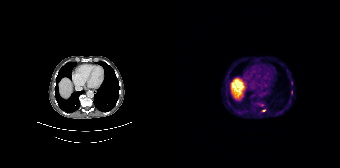
modality: PSMA PET/CT | tracer: 68Ga-PSMA | view: axial | PET matrix: 168×168
Coordinates are pixels of the whole 340×168 image, on the PET (right) panel. PSMA-avid tumor lesion bounding box (x1, y1, x2, y2): x1=257 y1=103 x2=264 y2=106. Small PSMA-avid foci (2 to 4 PET voxels across) near (center x, center y): (264, 110); (291, 92); (291, 82); (226, 94); (287, 71); (227, 76).